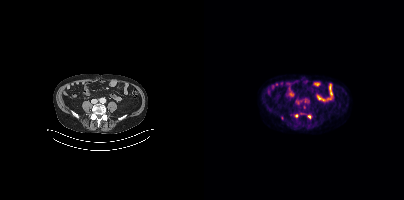
Findings: Coordinates are pixels of the whole 404×200 image, on the PET (right) panel. Small PSMA-avid foci (2 to 4 PET voxels across) near (center x, center y): (296, 115); (309, 116).
Technique: Paired axial CT (left) and PSMA PET (right), [18F]PSMA-1007 tracer.